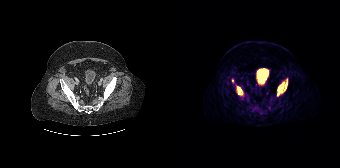
Findings: Coordinates are pixels of the whole 340×168 image, on the PET (right) panel. (showing 2 of 4 foci) PSMA-avid tumor lesion bounding boxes (x0,y0,x1,y1): [277,79,287,95], [236,85,243,95].
Technique: Paired axial CT (left) and PSMA PET (right), 68Ga tracer. PET matrix 168×168, 4.1 mm in-plane voxel size.